- Paired axial CT (left) and PSMA PET (right), [68Ga]Ga-PSMA-11 tracer
- slice 197 of 393
- PET matrix 200×200, 4.1 mm in-plane voxel size
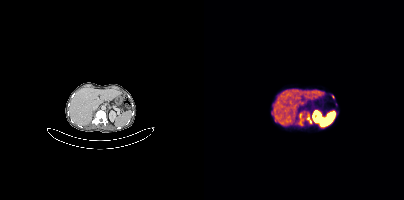
Findings: Coordinates are pixels of the whole 404×200 image, on the PET (right) panel. PSMA-avid tumor lesion bounding boxes (x1, y1, x2, y2): x1=299 y1=113 x2=303 y2=125 | x1=306 y1=113 x2=311 y2=123. Small PSMA-avid foci (2 to 4 PET voxels across) near (center x, center y): (271, 113) | (332, 96).